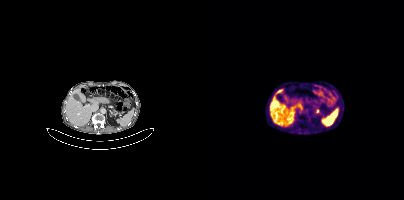
Coordinates are pixels of the whole 404×200 image, on the PET (right) panel. PSMA-avid tumor lesion bounding box (x0,y0,x1,y1): [316,109,319,113].